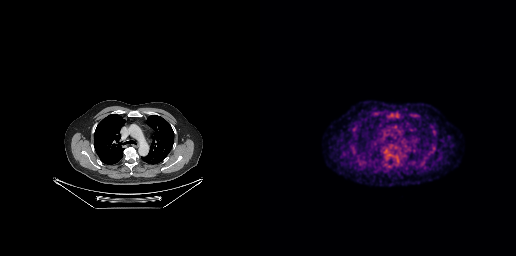
- Left: CT. Right: PSMA PET, same axial level, [18F]PSMA-1007 tracer
- acquired on GE Discovery 690
Findings: Coordinates are pixels of the whole 516×256 image, on the PET (right) panel. Small PSMA-avid focus (2 to 4 PET voxels across) near (center x, center y): (397, 157).